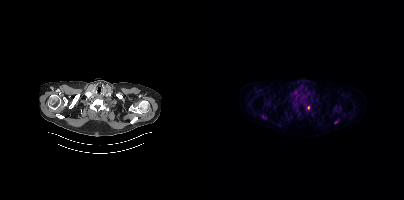
Two-panel axial: CT | PSMA PET, 18F tracer. Acquired on Siemens Biograph mCT Flow 20. PET matrix 200×200, 4.1 mm in-plane voxel size. Coordinates are pixels of the whole 404×200 image, on the PET (right) panel. PSMA-avid tumor lesion bounding boxes (x0,y0,x1,y1): [262,115,266,119]; [292,105,297,111]. Small PSMA-avid foci (2 to 4 PET voxels across) near (center x, center y): (336, 121); (293, 95); (299, 110); (309, 106); (302, 100).